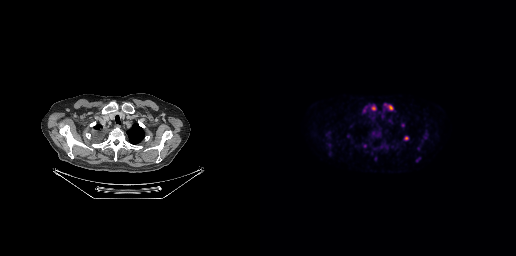
Two-panel axial: CT | PSMA PET, 18F tracer. Acquired on GE Discovery 690. Slice 245 of 299.
Coordinates are pixels of the whole 516×256 image, on the PET (right) panel. PSMA-avid tumor lesion bounding boxes (partial; 2 more foci not listed):
| # | x0 | y0 | x1 | y1 |
|---|---|---|---|---|
| 1 | 383 | 105 | 393 | 111 |
| 2 | 372 | 106 | 375 | 110 |
| 3 | 404 | 136 | 408 | 139 |
| 4 | 416 | 158 | 420 | 161 |
Small PSMA-avid foci (2 to 4 PET voxels across) near (center x, center y): (403, 125); (382, 116); (418, 148); (389, 120).